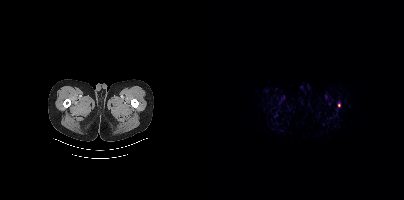
Coordinates are pixels of the whole 404×200 image, on the PET (right) panel. PSMA-avid tumor lesion bounding box (x0, y0)-(x1, y1): (337, 102)-(340, 107).